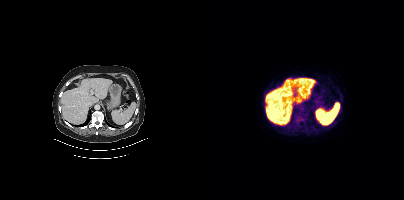
{"modality":"PSMA PET/CT","view":"axial","tracer":"[18F]PSMA-1007","image_size":[404,200],"boxes_on":"pet_panel","coord_format":"x0,y0,x1,y1","partial":true,"lesion_bboxes":[[293,111,305,126],[339,93,342,99]],"small_foci_centers":[[304,122]]}